modality: PSMA PET/CT | tracer: 18F-PSMA | view: axial
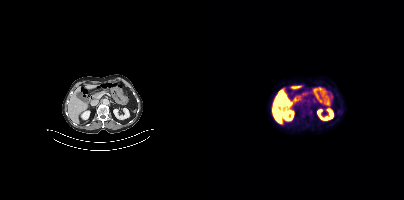
This slice has no annotated PSMA-avid lesion.